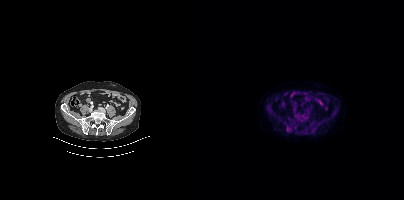
Coordinates are pixels of the whole 404×200 image, on the PET (right) panel. PSMA-avid tumor lesion bounding box (x0,y0,x1,y1): [287,127,291,130].